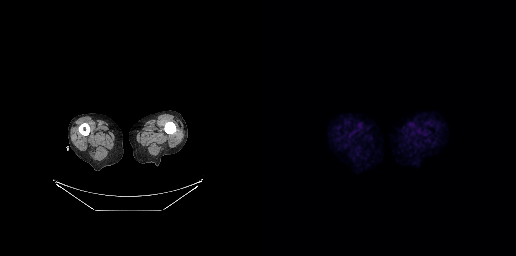
- Two-panel axial: CT | PSMA PET, 18F tracer
Findings: This slice has no annotated PSMA-avid lesion.